Left: CT. Right: PSMA PET, same axial level, [68Ga]Ga-PSMA-11 tracer. Acquired on Siemens Biograph mCT Flow 20. PET matrix 200×200, 4.1 mm in-plane voxel size.
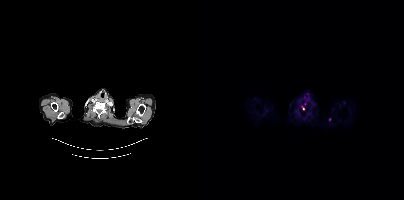
Coordinates are pixels of the whole 404×200 image, on the PET (right) panel. (showing 1 of 2 foci) Small PSMA-avid focus (2 to 4 PET voxels across) near (center x, center y): (303, 107).